- Two-panel axial: CT | PSMA PET, [18F]PSMA-1007 tracer
- slice 336 of 371
- PET matrix 256×256, 2.7 mm in-plane voxel size
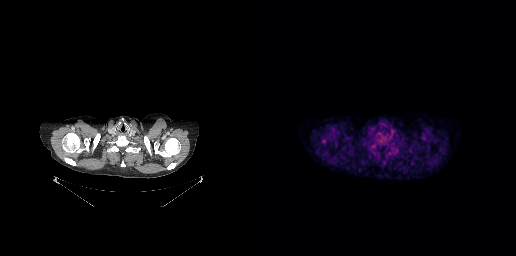
Findings: This slice has no annotated PSMA-avid lesion.